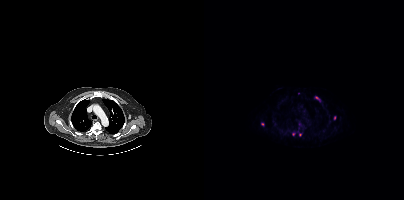
Findings: Coordinates are pixels of the whole 404×200 image, on the PET (right) panel. Small PSMA-avid foci (2 to 4 PET voxels across) near (center x, center y): (334, 117) | (293, 134) | (317, 97) | (262, 124) | (300, 134) | (298, 93).
Technique: Two-panel axial: CT | PSMA PET, [18F]PSMA-1007 tracer. slice position z = -482 mm.